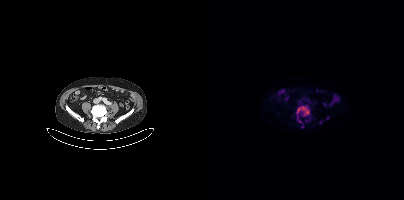
{"modality":"PSMA PET/CT","view":"axial","tracer":"[18F]PSMA-1007","image_size":[404,200],"boxes_on":"pet_panel","coord_format":"x0,y0,x1,y1","partial":true,"lesion_bboxes":[[296,106,309,116]],"small_foci_centers":[[297,117],[300,121]]}